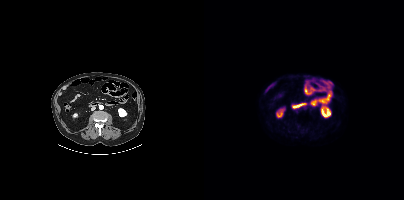
No tumor lesions annotated on this slice.